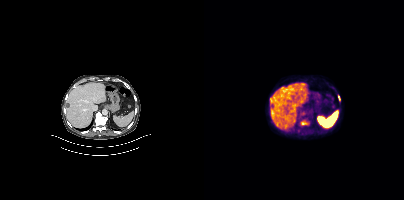
modality: PSMA PET/CT | tracer: 18F | view: axial
Coordinates are pixels of the whole 404×200 image, on the PET (right) panel. PSMA-avid tumor lesion bounding box (x0,y0,x1,y1): [301,120,309,125]. Small PSMA-avid foci (2 to 4 PET voxels across) near (center x, center y): (338, 97); (270, 100).